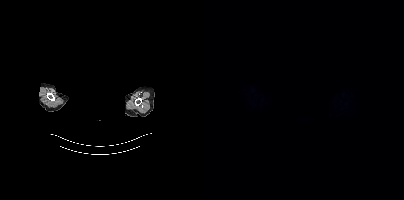
No PSMA-avid tumor lesions on this slice.
A rectangular block over the head has been blanked out for de-identification.